Left: CT. Right: PSMA PET, same axial level, 68Ga-PSMA tracer. Acquired on GE Discovery 690.
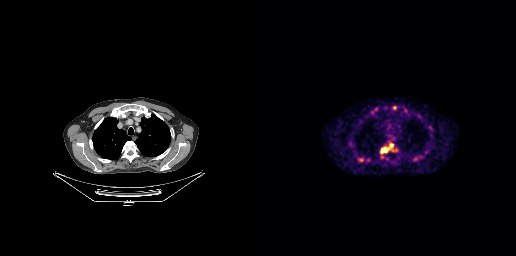
Coordinates are pixels of the whole 516×256 image, on the PET (right) panel. PSMA-avid tumor lesion bounding boxes:
| # | x0 | y0 | x1 | y1 |
|---|---|---|---|---|
| 1 | 381 | 143 | 393 | 152 |
| 2 | 358 | 158 | 363 | 162 |
Small PSMA-avid foci (2 to 4 PET voxels across) near (center x, center y): (396, 149); (375, 109); (381, 156); (372, 112); (393, 107).